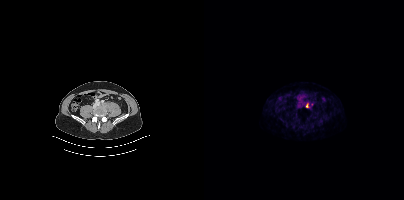
- Two-panel axial: CT | PSMA PET, [18F]PSMA-1007 tracer
- acquired on Siemens Biograph mCT Flow 20
- slice position z = -758 mm
- PET matrix 200×200, 4.1 mm in-plane voxel size
Findings: Coordinates are pixels of the whole 404×200 image, on the PET (right) panel. (showing 1 of 2 foci) PSMA-avid tumor lesion bounding box (x0, y0)-(x1, y1): (306, 103)-(308, 107).